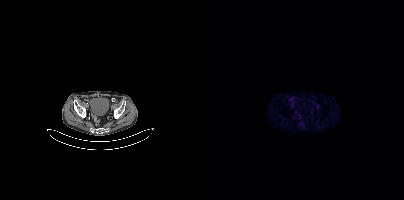
{"modality":"PSMA PET/CT","view":"axial","tracer":"[18F]PSMA-1007","image_size":[404,200],"boxes_on":"pet_panel","coord_format":"x0,y0,x1,y1","psma_avid_lesions":false}